Technique: Two-panel axial: CT | PSMA PET, [18F]PSMA-1007 tracer. acquired on Siemens Biograph mCT Flow 20. slice position z = -631 mm. PET matrix 200×200, 4.1 mm in-plane voxel size.
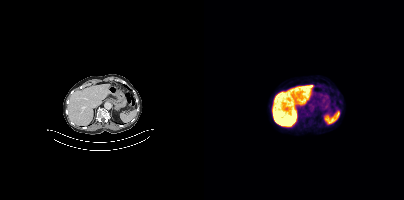
Findings: No PSMA-avid tumor lesions on this slice.